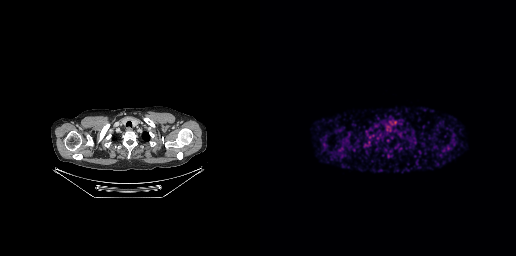
Paired axial CT (left) and PSMA PET (right), 68Ga-PSMA tracer. Slice 221 of 263. No PSMA-avid tumor lesions on this slice.